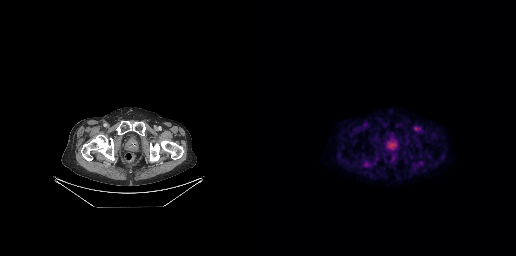
This slice has no annotated PSMA-avid lesion.